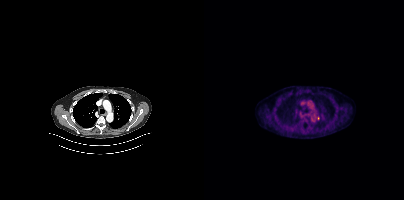
Only PSMA-avid lesion pieces thinner than 2 PET voxels on this slice (not listed).